Two-panel axial: CT | PSMA PET, [68Ga]Ga-PSMA-11 tracer. Slice position z = -1470 mm. PET matrix 168×168, 4.1 mm in-plane voxel size.
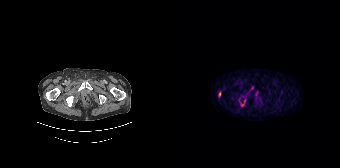
Coordinates are pixels of the whole 340×168 image, on the PET (right) panel. (showing 1 of 3 foci) Small PSMA-avid focus (2 to 4 PET voxels across) near (center x, center y): (219, 93).